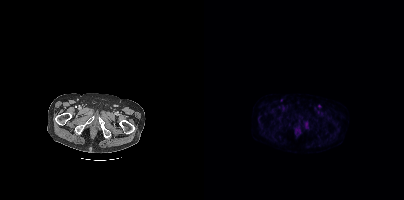
- Left: CT. Right: PSMA PET, same axial level, 18F-PSMA tracer
- slice position z = -992 mm
- PET matrix 200×200, 4.1 mm in-plane voxel size
Findings: No tumor lesions annotated on this slice.